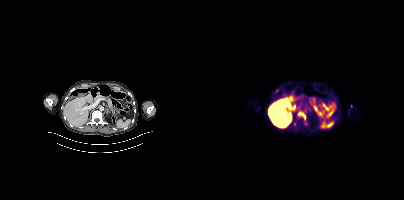
Coordinates are pixels of the whole 404×200 image, on the PET (right) panel. PSMA-avid tumor lesion bounding box (x1, y1, x2, y2): x1=297 y1=111 x2=306 y2=120.